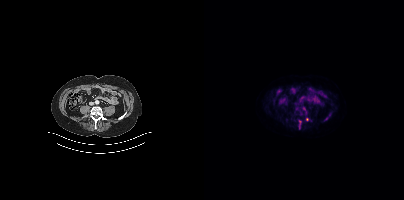
Technique: Two-panel axial: CT | PSMA PET, 18F-PSMA tracer. acquired on Siemens Biograph mCT Flow 20. PET matrix 200×200, 4.1 mm in-plane voxel size.
Findings: Only PSMA-avid lesion pieces thinner than 2 PET voxels on this slice (not listed).